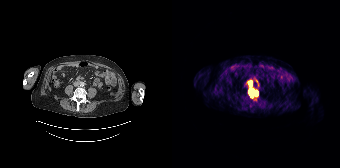
{"modality":"PSMA PET/CT","view":"axial","tracer":"68Ga-PSMA","image_size":[340,168],"boxes_on":"pet_panel","coord_format":"x0,y0,x1,y1","lesion_bboxes":[[249,89,258,97],[248,80,252,86]]}